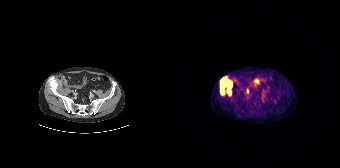
Findings: Coordinates are pixels of the whole 340×168 image, on the PET (right) panel. PSMA-avid tumor lesion bounding box (x0, y0)-(x1, y1): (220, 77)-(232, 95).
- Left: CT. Right: PSMA PET, same axial level, [68Ga]Ga-PSMA-11 tracer